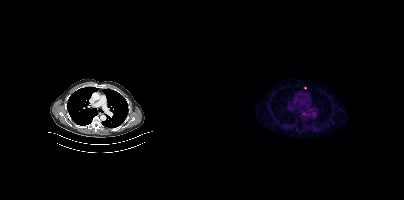
Only PSMA-avid lesion pieces thinner than 2 PET voxels on this slice (not listed).
modality: PSMA PET/CT | tracer: [68Ga]Ga-PSMA-11 | view: axial | PET matrix: 200×200